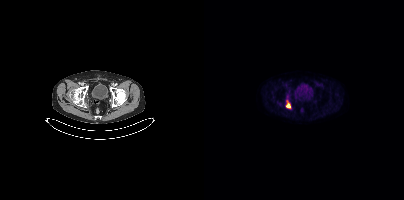
{"image_size":[404,200],"boxes_on":"pet_panel","coord_format":"x0,y0,x1,y1","lesion_bboxes":[[286,101,290,108]],"modality":"PSMA PET/CT","view":"axial","tracer":"[18F]PSMA-1007"}